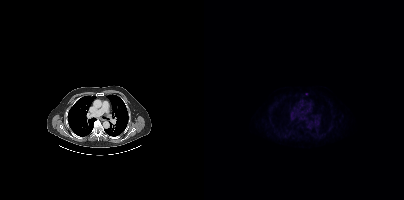
Only PSMA-avid lesion pieces thinner than 2 PET voxels on this slice (not listed).
modality: PSMA PET/CT | tracer: 18F | view: axial